Two-panel axial: CT | PSMA PET, 18F tracer. Slice position z = 447 mm.
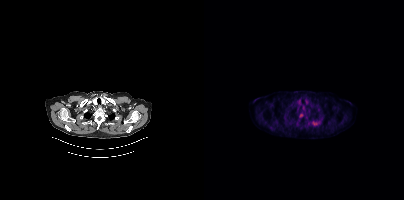
Coordinates are pixels of the whole 404×200 image, on the PET (right) panel. PSMA-avid tumor lesion bounding boxes:
| # | x0 | y0 | x1 | y1 |
|---|---|---|---|---|
| 1 | 313 | 121 | 318 | 126 |
| 2 | 299 | 114 | 303 | 117 |